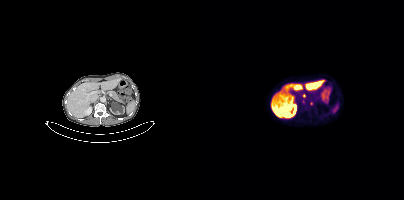
{"modality":"PSMA PET/CT","view":"axial","tracer":"18F","image_size":[404,200],"boxes_on":"pet_panel","coord_format":"x0,y0,x1,y1","lesion_bboxes":[],"small_foci_centers":[[304,95]]}